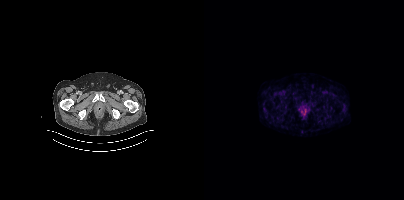
No tumor lesions annotated on this slice.